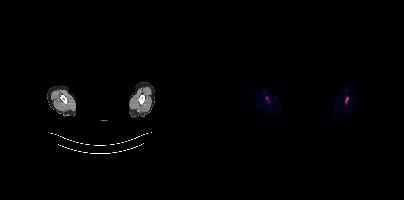
Head region blanked for anonymization (face removed). Two-panel axial: CT | PSMA PET, [18F]PSMA-1007 tracer. Slice position z = -902 mm. Coordinates are pixels of the whole 404×200 image, on the PET (right) panel. (showing 1 of 2 foci) PSMA-avid tumor lesion bounding box (x0,y0,x1,y1): [345,97,348,102].